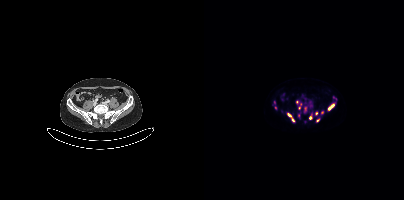
Left: CT. Right: PSMA PET, same axial level, [18F]PSMA-1007 tracer. Acquired on Siemens Biograph mCT Flow 20. Slice 121 of 407. PET matrix 200×200, 4.1 mm in-plane voxel size. Coordinates are pixels of the whole 404×200 image, on the PET (right) panel. (showing 10 of 13 foci) PSMA-avid tumor lesion bounding box (x0,y0,x1,y1): [288,114,294,122]. Small PSMA-avid foci (2 to 4 PET voxels across) near (center x, center y): (316, 113) (317, 120) (296, 102) (299, 108) (329, 108) (321, 112) (332, 105) (310, 117) (275, 107).